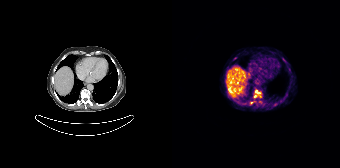
Two-panel axial: CT | PSMA PET, [68Ga]Ga-PSMA-11 tracer.
Coordinates are pixels of the whole 340×168 image, on the PET (right) panel. PSMA-avid tumor lesion bounding boxes (partial; 1 more focus not listed):
| # | x0 | y0 | x1 | y1 |
|---|---|---|---|---|
| 1 | 255 | 90 | 260 | 94 |
Small PSMA-avid foci (2 to 4 PET voxels across) near (center x, center y): (255, 96); (251, 102).